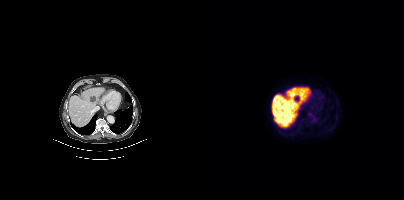
Left: CT. Right: PSMA PET, same axial level, [18F]PSMA-1007 tracer. PET matrix 200×200, 4.1 mm in-plane voxel size. Negative for PSMA-avid disease on this slice.